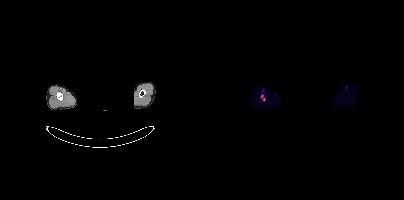
Coordinates are pixels of the whole 404×200 image, on the PET (right) panel. (showing 1 of 2 foci) PSMA-avid tumor lesion bounding box (x0,y0,x1,y1): [260,94,265,101]. The face region was removed for patient privacy by blanking a rectangle over the head. Left: CT. Right: PSMA PET, same axial level, 18F tracer. Acquired on Siemens Biograph mCT Flow 20. Slice 358 of 403.